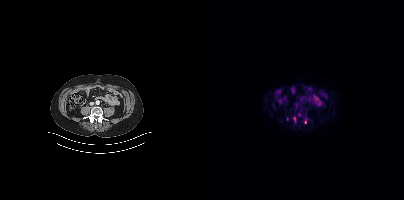
Findings: Coordinates are pixels of the whole 404×200 image, on the PET (right) panel. (showing 1 of 2 foci) PSMA-avid tumor lesion bounding box (x0, y0)-(x1, y1): (294, 118)-(295, 122).
- Left: CT. Right: PSMA PET, same axial level, 18F tracer
- acquired on Siemens Biograph mCT Flow 20